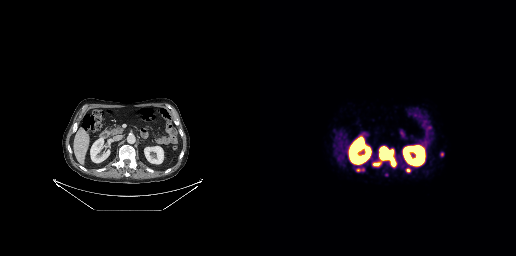
Paired axial CT (left) and PSMA PET (right), 68Ga tracer. PET matrix 256×256, 2.7 mm in-plane voxel size. Coordinates are pixels of the whole 516×256 image, on the PET (right) panel. PSMA-avid tumor lesion bounding boxes (x1, y1, x2, y2): x1=380 y1=146 x2=395 y2=166; x1=373 y1=162 x2=380 y2=166; x1=406 y1=168 x2=410 y2=172; x1=440 y1=152 x2=443 y2=156; x1=356 y1=168 x2=360 y2=171.